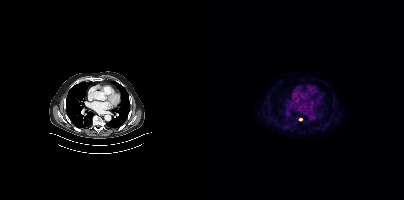
Coordinates are pixels of the whole 404×200 image, on the PET (right) panel. Small PSMA-avid focus (2 to 4 PET voxels across) near (center x, center y): (300, 119). Left: CT. Right: PSMA PET, same axial level, [18F]PSMA-1007 tracer. Acquired on Siemens Biograph mCT Flow 20.